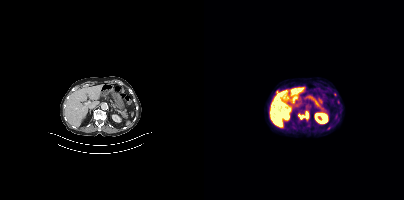
Two-panel axial: CT | PSMA PET, 18F tracer. Slice position z = -579 mm. PET matrix 200×200, 4.1 mm in-plane voxel size. Coordinates are pixels of the whole 404×200 image, on the PET (right) panel. (showing 1 of 2 foci) PSMA-avid tumor lesion bounding box (x1, y1, x2, y2): x1=298 y1=111 x2=308 y2=119.